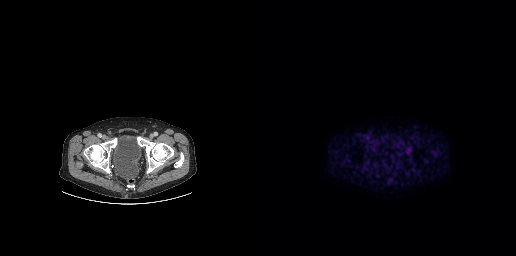
modality: PSMA PET/CT | tracer: 18F | view: axial
Coordinates are pixels of the whole 516×256 image, on the PET (right) panel. PSMA-avid tumor lesion bounding box (x0,y0,x1,y1): [405,146,411,154].